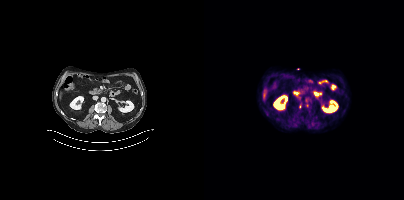
Findings: Coordinates are pixels of the whole 404×200 image, on the PET (right) panel. (showing 1 of 2 foci) Small PSMA-avid focus (2 to 4 PET voxels across) near (center x, center y): (299, 106).
- Paired axial CT (left) and PSMA PET (right), 18F-PSMA tracer